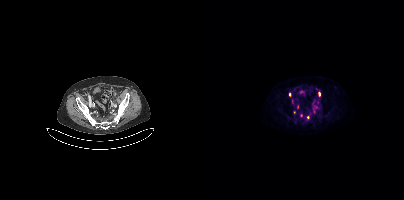
- Left: CT. Right: PSMA PET, same axial level, 18F-PSMA tracer
- acquired on Siemens Biograph mCT Flow 20
- slice position z = -32 mm
- PET matrix 200×200, 4.1 mm in-plane voxel size
Findings: Coordinates are pixels of the whole 404×200 image, on the PET (right) panel. (showing 6 of 9 foci) Small PSMA-avid foci (2 to 4 PET voxels across) near (center x, center y): (301, 115) / (319, 93) / (297, 106) / (308, 117) / (294, 112) / (289, 94).